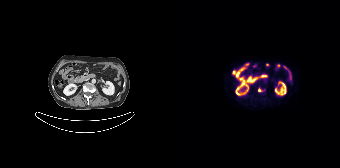
Findings: Only PSMA-avid lesion pieces thinner than 2 PET voxels on this slice (not listed).
Technique: Two-panel axial: CT | PSMA PET, 18F tracer. slice position z = -1351 mm.